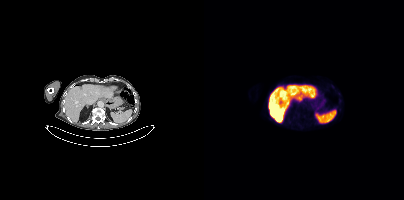
Technique: Two-panel axial: CT | PSMA PET, [18F]PSMA-1007 tracer.
Findings: This slice has no annotated PSMA-avid lesion.